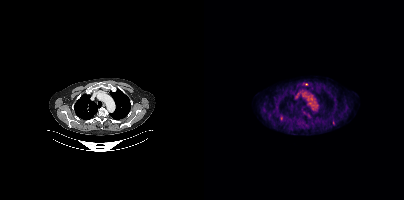
modality: PSMA PET/CT | tracer: [18F]PSMA-1007 | view: axial | PET matrix: 200×200
Coordinates are pixels of the whole 404×200 image, on the PET (right) panel. PSMA-avid tumor lesion bounding box (x0, y0)-(x1, y1): (280, 115)-(282, 120). Small PSMA-avid foci (2 to 4 PET voxels across) near (center x, center y): (333, 122) / (306, 84).